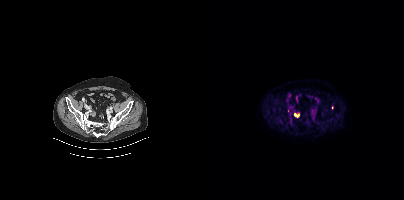
{"modality":"PSMA PET/CT","view":"axial","tracer":"18F-PSMA","image_size":[404,200],"boxes_on":"pet_panel","coord_format":"x0,y0,x1,y1","partial":true,"lesion_bboxes":[],"small_foci_centers":[[296,115],[332,107]]}